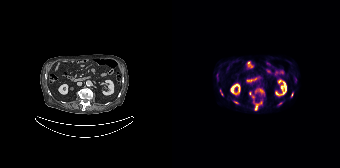
Coordinates are pixels of the whole 340×168 image, on the PET (right) panel. (showing 9 of 10 foci) PSMA-avid tumor lesion bounding boxes (x1, y1, x2, y2): x1=255 y1=101 x2=261 y2=110 / x1=259 y1=89 x2=263 y2=92 / x1=220 y1=90 x2=222 y2=94. Small PSMA-avid foci (2 to 4 PET voxels across) near (center x, center y): (292, 94) / (281, 103) / (250, 93) / (253, 96) / (233, 100) / (236, 102).